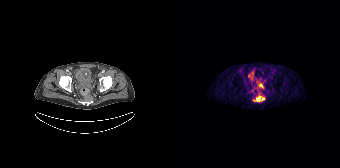
modality: PSMA PET/CT | tracer: 68Ga | view: axial
Coordinates are pixels of the whole 340×168 image, on the PET (right) panel. PSMA-avid tumor lesion bounding boxes (x0,y0,x1,y1): [255,96,264,101], [248,71,253,79]. Small PSMA-avid focus (2 to 4 PET voxels across) near (center x, center y): (260, 85).